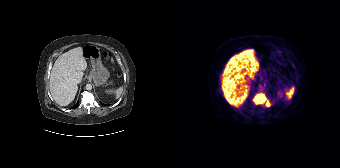
Findings: Coordinates are pixels of the whole 340×168 image, on the PET (right) panel. (showing 1 of 2 foci) PSMA-avid tumor lesion bounding box (x1, y1, x2, y2): x1=253 y1=93 x2=270 y2=106.
- Left: CT. Right: PSMA PET, same axial level, 68Ga-PSMA tracer
- acquired on Siemens Biograph 64-4R TruePoint
- slice position z = -1158 mm